Left: CT. Right: PSMA PET, same axial level, [68Ga]Ga-PSMA-11 tracer. Acquired on Siemens Biograph 64-4R TruePoint. Slice 52 of 195. PET matrix 168×168, 4.1 mm in-plane voxel size.
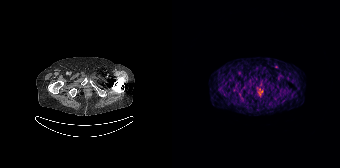
Coordinates are pixels of the whole 340×168 image, on the PET (right) panel. Small PSMA-avid focus (2 to 4 PET voxels across) near (center x, center y): (276, 66).